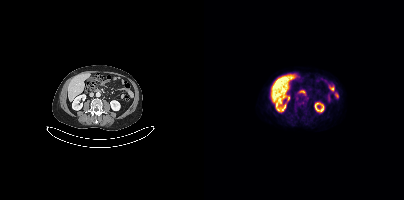
{"modality":"PSMA PET/CT","view":"axial","tracer":"18F","image_size":[404,200],"boxes_on":"pet_panel","coord_format":"x0,y0,x1,y1","psma_avid_lesions":false}